Technique: Paired axial CT (left) and PSMA PET (right), 68Ga tracer. slice 128 of 393. PET matrix 200×200, 4.1 mm in-plane voxel size.
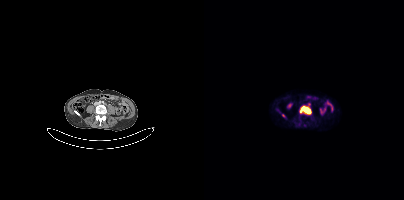
Findings: Coordinates are pixels of the whole 404×200 image, on the PET (right) panel. (showing 2 of 3 foci) PSMA-avid tumor lesion bounding box (x0,y0,x1,y1): [300,106,311,114]. Small PSMA-avid focus (2 to 4 PET voxels across) near (center x, center y): (309, 104).